modality: PSMA PET/CT | tracer: [18F]PSMA-1007 | view: axial | deidentification: privacy mask over head
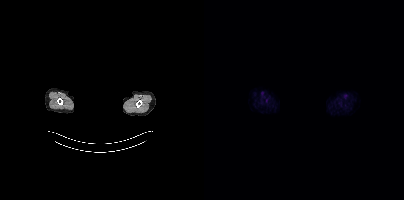
No tumor lesions annotated on this slice.